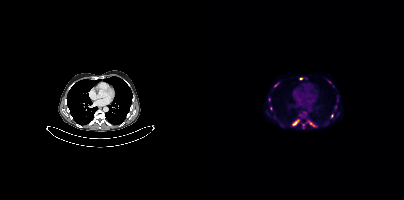
{"modality":"PSMA PET/CT","view":"axial","tracer":"18F-PSMA","image_size":[404,200],"boxes_on":"pet_panel","coord_format":"x0,y0,x1,y1","partial":true,"lesion_bboxes":[[292,119,299,125],[308,120,313,126],[331,114,333,118]],"small_foci_centers":[[300,78],[271,108],[275,85],[329,82],[303,124]]}